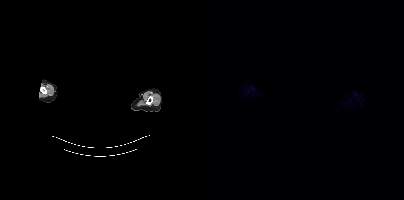
{"modality":"PSMA PET/CT","view":"axial","tracer":"18F-PSMA","image_size":[404,200],"boxes_on":"pet_panel","coord_format":"x0,y0,x1,y1","redaction":"head region blacked out before release","psma_avid_lesions":false}